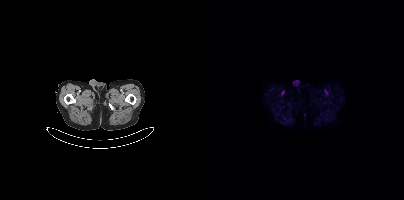
Findings: No PSMA-avid tumor lesions on this slice.
- Two-panel axial: CT | PSMA PET, [18F]PSMA-1007 tracer
- acquired on Siemens Biograph mCT Flow 20
- PET matrix 200×200, 4.1 mm in-plane voxel size